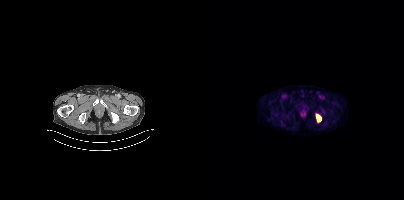
Left: CT. Right: PSMA PET, same axial level, 18F-PSMA tracer. Acquired on Siemens Biograph mCT Flow 20. Slice 51 of 407. PET matrix 200×200, 4.1 mm in-plane voxel size. Coordinates are pixels of the whole 404×200 image, on the PET (right) panel. PSMA-avid tumor lesion bounding box (x0, y0)-(x1, y1): (316, 114)-(321, 122).